Technique: Left: CT. Right: PSMA PET, same axial level, 18F-PSMA tracer. acquired on GE Discovery 690. PET matrix 256×256, 2.7 mm in-plane voxel size.
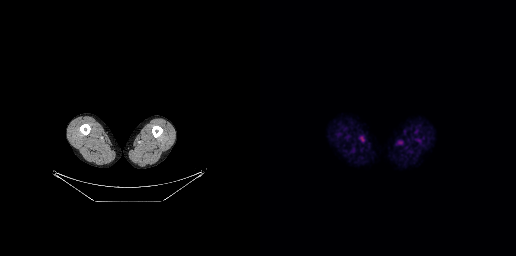
Findings: No tumor lesions annotated on this slice.